Left: CT. Right: PSMA PET, same axial level, [18F]PSMA-1007 tracer. PET matrix 200×200, 4.1 mm in-plane voxel size.
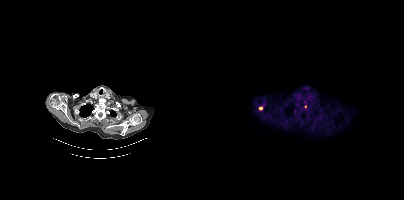
Coordinates are pixels of the whole 404×200 image, on the PET (right) panel. Small PSMA-avid foci (2 to 4 PET voxels across) near (center x, center y): (260, 108) | (305, 106).